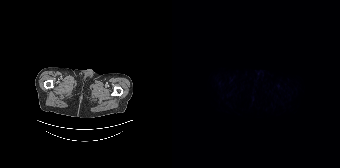
Two-panel axial: CT | PSMA PET, 18F-PSMA tracer. Acquired on Siemens Biograph 64-4R TruePoint. PET matrix 168×168, 4.1 mm in-plane voxel size. No PSMA-avid tumor lesions on this slice.